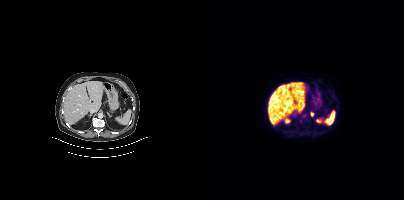
Paired axial CT (left) and PSMA PET (right), 18F tracer. Acquired on Siemens Biograph mCT Flow 20. PET matrix 200×200, 4.1 mm in-plane voxel size. Coordinates are pixels of the whole 404×200 image, on the PET (right) panel. PSMA-avid tumor lesion bounding box (x1, y1, x2, y2): x1=311 y1=112 x2=313 y2=116.